Two-panel axial: CT | PSMA PET, [18F]PSMA-1007 tracer. Acquired on GE Discovery 690. Slice position z = -308 mm.
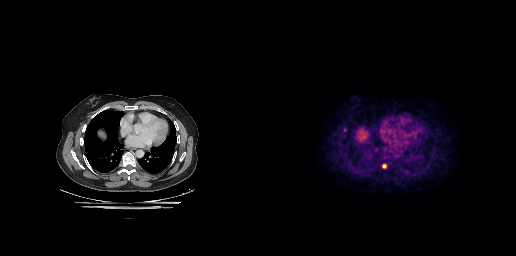
Coordinates are pixels of the whole 516×256 image, on the PET (right) panel. PSMA-avid tumor lesion bounding box (x1, y1, x2, y2): x1=382 y1=164 x2=386 y2=168.